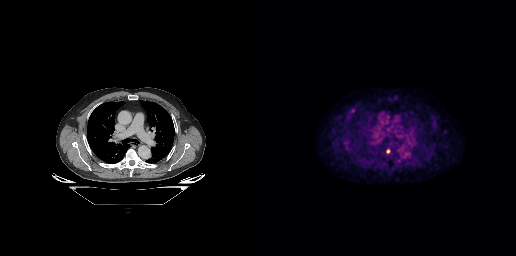
Paired axial CT (left) and PSMA PET (right), [18F]PSMA-1007 tracer. Acquired on GE Discovery 690. Coordinates are pixels of the whole 516×256 image, on the PET (right) panel. PSMA-avid tumor lesion bounding box (x1, y1, x2, y2): x1=386 y1=149 x2=389 y2=153. Small PSMA-avid focus (2 to 4 PET voxels across) near (center x, center y): (352, 110).